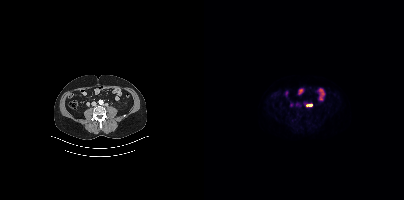
{"modality":"PSMA PET/CT","view":"axial","tracer":"18F-PSMA","image_size":[404,200],"boxes_on":"pet_panel","coord_format":"x0,y0,x1,y1","lesion_bboxes":[[306,104,312,106]]}